modality: PSMA PET/CT | tracer: [18F]PSMA-1007 | view: axial
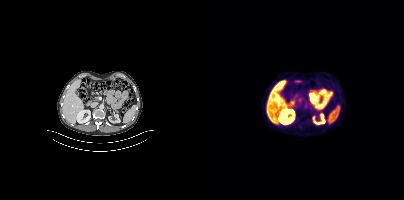
This slice has no annotated PSMA-avid lesion.